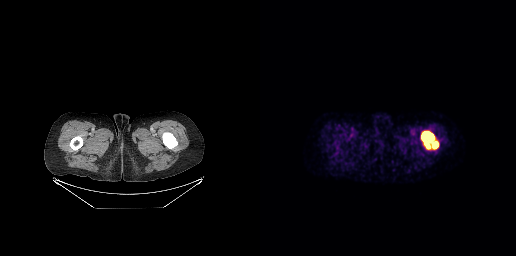
{"modality":"PSMA PET/CT","view":"axial","tracer":"[18F]PSMA-1007","image_size":[516,256],"boxes_on":"pet_panel","coord_format":"x0,y0,x1,y1","lesion_bboxes":[[421,131,438,149]]}